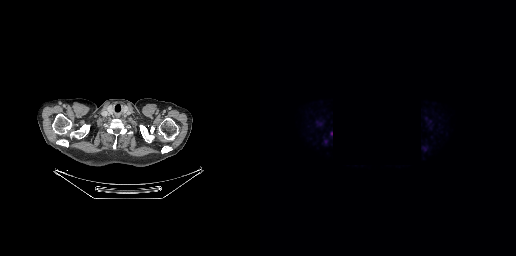
Findings: Coordinates are pixels of the whole 516×256 image, on the PET (right) panel. (showing 1 of 2 foci) Small PSMA-avid focus (2 to 4 PET voxels across) near (center x, center y): (331, 133).
- Paired axial CT (left) and PSMA PET (right), 18F tracer
- slice 257 of 299
- PET matrix 256×256, 2.7 mm in-plane voxel size
- an anonymization step blacked out a rectangle in this scan